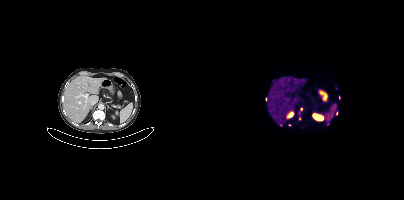
Paired axial CT (left) and PSMA PET (right), [68Ga]Ga-PSMA-11 tracer. Slice position z = -1181 mm.
Coordinates are pixels of the whole 404×200 image, on the PET (right) panel. PSMA-avid tumor lesion bounding boxes (partial; 3 more foci not listed):
| # | x0 | y0 | x1 | y1 |
|---|---|---|---|---|
| 1 | 298 | 108 | 302 | 114 |
Small PSMA-avid foci (2 to 4 PET voxels across) near (center x, center y): (337, 112); (339, 97); (300, 119); (289, 125); (280, 124).